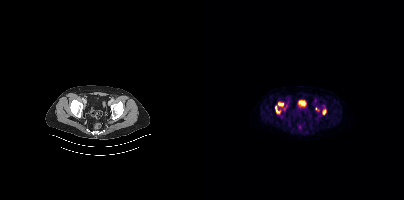
Paired axial CT (left) and PSMA PET (right), 18F tracer. Coordinates are pixels of the whole 404×200 image, on the PET (right) panel. PSMA-avid tumor lesion bounding boxes (x0, y0)-(x1, y1): (275, 106)-(280, 113) / (278, 102)-(283, 106) / (323, 110)-(325, 114).